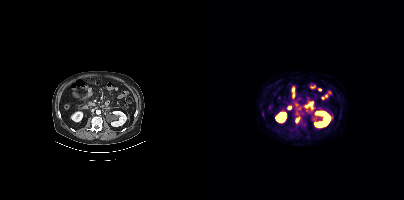
Technique: Paired axial CT (left) and PSMA PET (right), [18F]PSMA-1007 tracer. acquired on Siemens Biograph mCT Flow 20. PET matrix 200×200, 4.1 mm in-plane voxel size.
Findings: Coordinates are pixels of the whole 404×200 image, on the PET (right) panel. (showing 1 of 2 foci) Small PSMA-avid focus (2 to 4 PET voxels across) near (center x, center y): (297, 119).